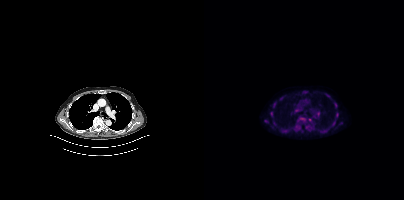
Coordinates are pixels of the whole 404×200 image, on the PET (right) panel. (showing 7 of 8 foci) PSMA-avid tumor lesion bounding boxes (x0, y0)-(x1, y1): (298, 117)-(306, 121) / (334, 103)-(337, 107). Small PSMA-avid foci (2 to 4 PET voxels across) near (center x, center y): (337, 114) / (271, 113) / (274, 104) / (310, 120) / (266, 120).